modality: PSMA PET/CT | tracer: 68Ga-PSMA | view: axial | PET matrix: 256×256
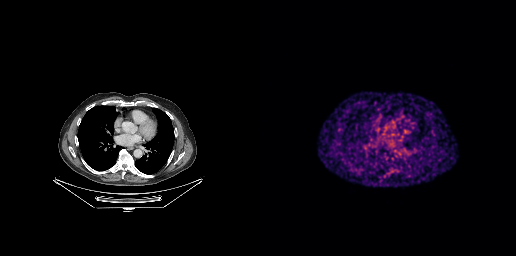
Coordinates are pixels of the whole 516×256 image, on the PET (right) panel. PSMA-avid tumor lesion bounding box (x0, y0)-(x1, y1): (390, 168)-(395, 172).